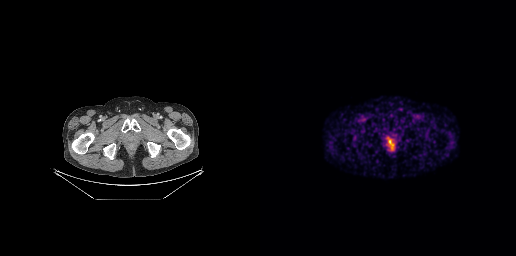
Coordinates are pixels of the whole 516×256 image, on the PET (right) panel. Small PSMA-avid focus (2 to 4 PET voxels across) near (center x, center y): (389, 141). Left: CT. Right: PSMA PET, same axial level, 68Ga tracer. Slice 41 of 263.